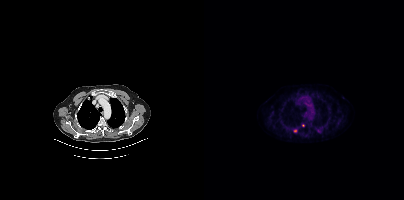
{"modality":"PSMA PET/CT","view":"axial","tracer":"18F-PSMA","image_size":[404,200],"boxes_on":"pet_panel","coord_format":"x0,y0,x1,y1","partial":true,"lesion_bboxes":[]}